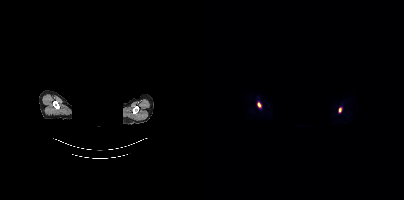
De-identified by setting a box covering the face to black before release.
Coordinates are pixels of the whole 404×200 image, on the PET (right) panel. PSMA-avid tumor lesion bounding box (x0, y0)-(x1, y1): (339, 108)-(341, 112). Small PSMA-avid focus (2 to 4 PET voxels across) near (center x, center y): (259, 104).